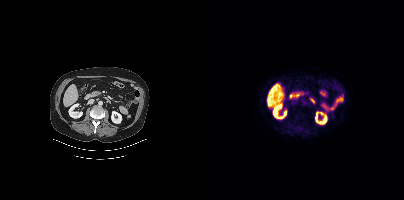
Left: CT. Right: PSMA PET, same axial level, 18F-PSMA tracer. This slice has no annotated PSMA-avid lesion.